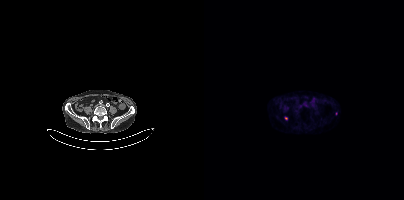
{"modality":"PSMA PET/CT","view":"axial","tracer":"18F","image_size":[404,200],"boxes_on":"pet_panel","coord_format":"x0,y0,x1,y1","partial":true,"lesion_bboxes":[],"small_foci_centers":[[286,118]]}